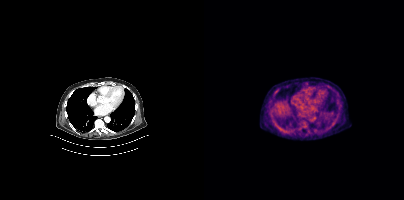
This slice has no annotated PSMA-avid lesion.